Paired axial CT (left) and PSMA PET (right), 18F tracer. Acquired on Siemens Biograph mCT Flow 20.
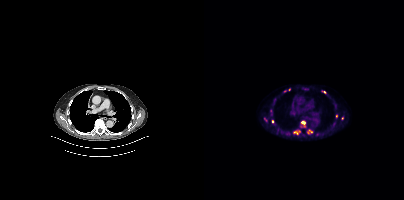
Coordinates are pixels of the whole 404×200 image, on the PET (right) panel. PSMA-avid tumor lesion bounding boxes (partial; 4 more foci not listed):
| # | x0 | y0 | x1 | y1 |
|---|---|---|---|---|
| 1 | 322 | 91 | 326 | 93 |
Small PSMA-avid foci (2 to 4 PET voxels across) near (center x, center y): (303, 122); (272, 121); (336, 116); (342, 118).